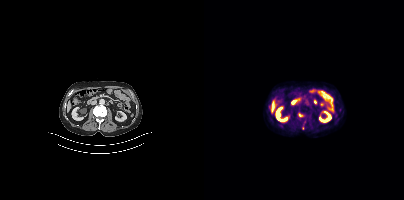
Paired axial CT (left) and PSMA PET (right), 18F tracer. Acquired on Siemens Biograph mCT Flow 20. Slice 171 of 407. Coordinates are pixels of the whole 404×200 image, on the PET (right) panel. Small PSMA-avid foci (2 to 4 PET voxels across) near (center x, center y): (299, 115); (302, 128).